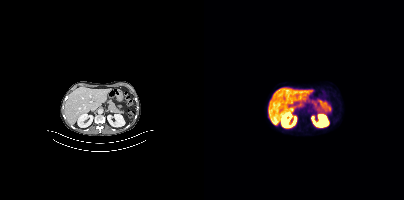
- Two-panel axial: CT | PSMA PET, [18F]PSMA-1007 tracer
- slice position z = -590 mm
- PET matrix 200×200, 4.1 mm in-plane voxel size
Findings: Negative for PSMA-avid disease on this slice.